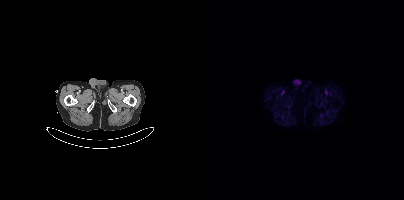
Negative for PSMA-avid disease on this slice. Paired axial CT (left) and PSMA PET (right), 18F-PSMA tracer. Slice position z = -1744 mm. PET matrix 200×200, 4.1 mm in-plane voxel size.